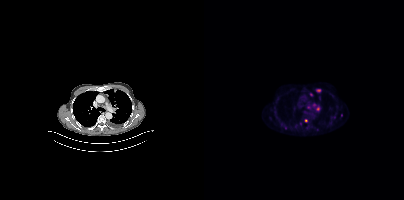
Findings: Coordinates are pixels of the whole 404×200 image, on the PET (right) panel. (showing 5 of 7 foci) PSMA-avid tumor lesion bounding boxes (x0,y0,x1,y1): [312,103,319,110], [316,89,320,92]. Small PSMA-avid foci (2 to 4 PET voxels across) near (center x, center y): (311, 94), (341, 115), (300, 123).
- Paired axial CT (left) and PSMA PET (right), [18F]PSMA-1007 tracer
- acquired on Siemens Biograph mCT Flow 20